modality: PSMA PET/CT | tracer: 18F-PSMA | view: axial | deidentification: privacy mask over head
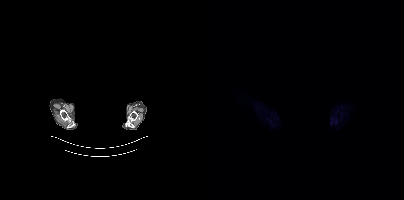
No tumor lesions annotated on this slice.